modality: PSMA PET/CT | tracer: 18F | view: axial
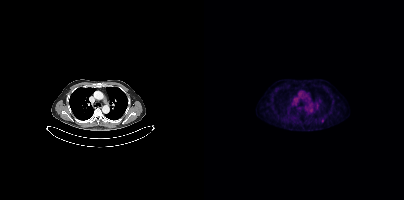
Coordinates are pixels of the whole 404×200 image, on the PET (right) panel. PSMA-avid tumor lesion bounding box (x0, y0)-(x1, y1): (321, 118)-(324, 122).